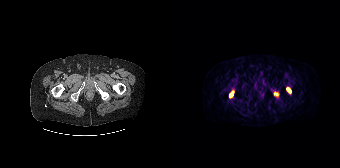
Findings: Coordinates are pixels of the whole 340×168 image, on the PET (right) panel. PSMA-avid tumor lesion bounding boxes (x0, y0)-(x1, y1): (286, 87)-(291, 93) / (229, 92)-(233, 97). Small PSMA-avid focus (2 to 4 PET voxels across) near (center x, center y): (276, 93).
Technique: Paired axial CT (left) and PSMA PET (right), 68Ga tracer. acquired on Siemens Biograph 64-4R TruePoint.